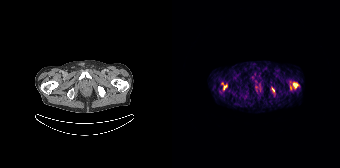
{"modality":"PSMA PET/CT","view":"axial","tracer":"[68Ga]Ga-PSMA-11","image_size":[340,168],"boxes_on":"pet_panel","coord_format":"x0,y0,x1,y1","partial":true,"lesion_bboxes":[[222,83,227,89],[293,83,297,87]],"small_foci_centers":[[273,89]]}